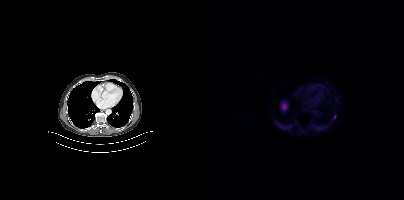
Coordinates are pixels of the whole 404×200 image, on the PET (right) panel. PSMA-avid tumor lesion bounding box (x0, y0)-(x1, y1): (333, 115)-(336, 119).